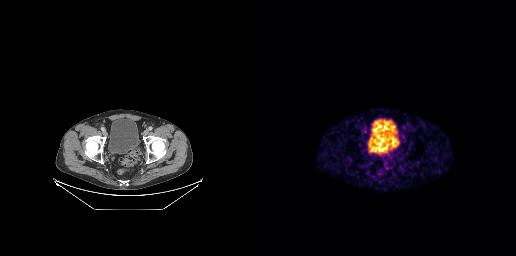
Coordinates are pixels of the whole 516×256 image, on the PET (right) panel. PSMA-avid tumor lesion bounding box (x0, y0)-(x1, y1): (373, 141)-(390, 151).